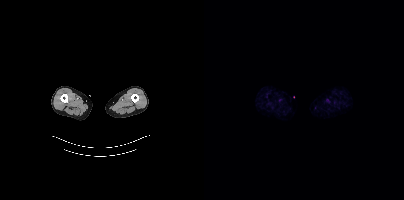
No PSMA-avid tumor lesions on this slice. Paired axial CT (left) and PSMA PET (right), [18F]PSMA-1007 tracer. Slice position z = -1038 mm.